Two-panel axial: CT | PSMA PET, [18F]PSMA-1007 tracer. PET matrix 200×200, 4.1 mm in-plane voxel size.
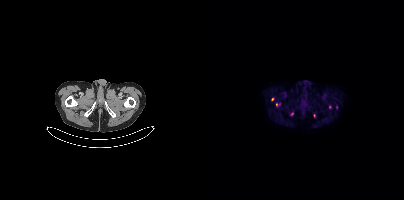
Coordinates are pixels of the whole 404×200 image, on the PET (right) panel. (showing 4 of 6 foci) Small PSMA-avid foci (2 to 4 PET voxels across) near (center x, center y): (272, 99) | (276, 104) | (292, 114) | (329, 106).